- a rectangle over the head was blacked out to remove identifiable facial features
- Two-panel axial: CT | PSMA PET, 18F tracer
- PET matrix 168×168, 4.1 mm in-plane voxel size
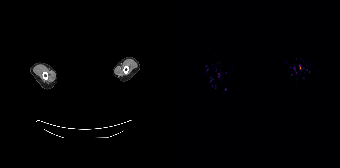
Findings: No PSMA-avid tumor lesions on this slice.